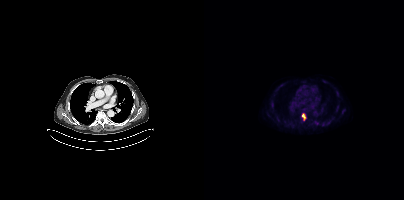
Coordinates are pixels of the whole 404×200 image, on the PET (right) panel. Small PSMA-avid focus (2 to 4 PET voxels across) near (center x, center y): (303, 116). Two-panel axial: CT | PSMA PET, 18F-PSMA tracer.